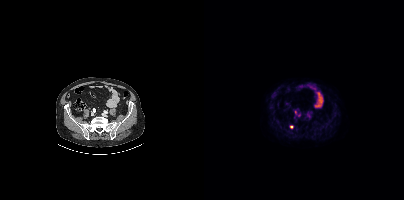
Coordinates are pixels of the whole 404×200 image, on the PET (right) panel. (showing 2 of 3 foci) Small PSMA-avid foci (2 to 4 PET voxels across) near (center x, center y): (291, 126); (295, 112).